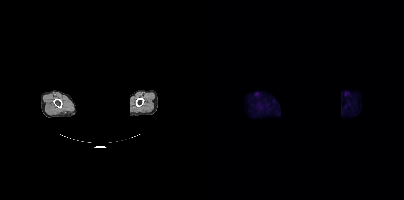
Negative for PSMA-avid disease on this slice.
A rectangular block over the head has been blanked out for de-identification.